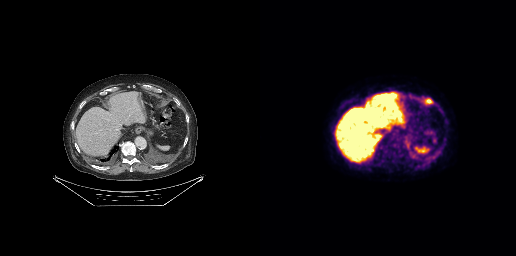
Two-panel axial: CT | PSMA PET, 18F-PSMA tracer. Slice position z = -489 mm. PET matrix 256×256, 2.7 mm in-plane voxel size.
Coordinates are pixels of the whole 516×256 image, on the PET (right) panel. PSMA-avid tumor lesion bounding boxes (partial; 1 more focus not listed):
| # | x0 | y0 | x1 | y1 |
|---|---|---|---|---|
| 1 | 421 | 97 | 433 | 105 |
| 2 | 430 | 150 | 439 | 161 |